Technique: Left: CT. Right: PSMA PET, same axial level, 18F-PSMA tracer. acquired on Siemens Biograph mCT Flow 20. slice 339 of 395. PET matrix 200×200, 4.1 mm in-plane voxel size.
Note: The head region is masked for de-identification.
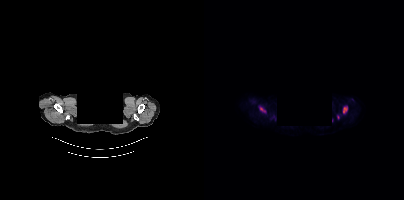
Findings: Coordinates are pixels of the whole 404×200 image, on the PET (right) panel. (showing 2 of 3 foci) PSMA-avid tumor lesion bounding boxes (x1, y1, x2, y2): x1=343 y1=106 x2=347 y2=112 | x1=260 y1=107 x2=265 y2=112.